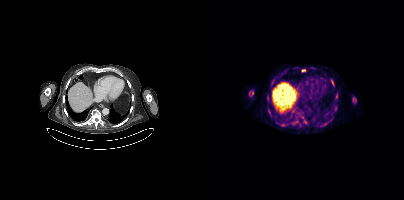
Coordinates are pixels of the whole 404×200 image, on the PET (right) panel. PSMA-avid tumor lesion bounding boxes (x0,y0,x1,y1): [331,79,334,84]; [252,91,253,95]; [249,91,250,95]. Small PSMA-avid foci (2 to 4 PET voxels across) near (center x, center y): (354, 99); (303, 70); (268, 109); (267, 96).